modality: PSMA PET/CT | tracer: 18F | view: axial | PET matrix: 256×256
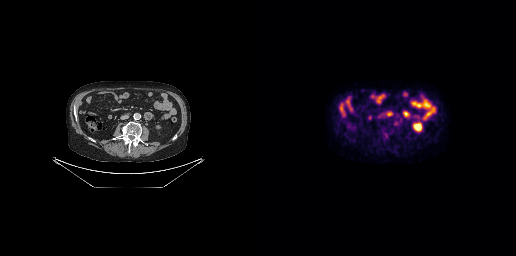
Negative for PSMA-avid disease on this slice.